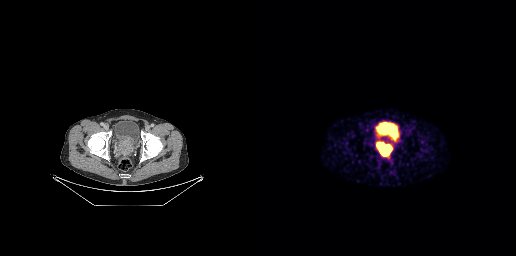
Coordinates are pixels of the whole 516×256 image, on the PET (right) panel. PSMA-avid tumor lesion bounding boxes (x0, y0)-(x1, y1): (376, 142)-(392, 155); (391, 138)-(396, 141).